Technique: Left: CT. Right: PSMA PET, same axial level, 18F-PSMA tracer. PET matrix 200×200, 4.1 mm in-plane voxel size.
Note: De-identified by setting a box covering the face to black before release.
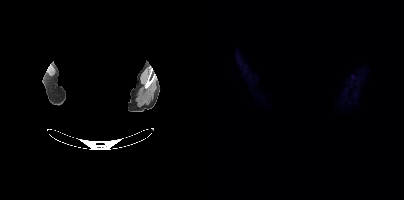
Findings: This slice has no annotated PSMA-avid lesion.